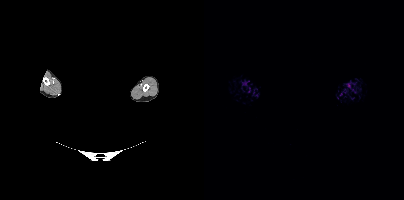
Paired axial CT (left) and PSMA PET (right), 18F tracer. PET matrix 200×200, 4.1 mm in-plane voxel size. An anonymization step blacked out a rectangle over the head in this scan. No tumor lesions annotated on this slice.